Paired axial CT (left) and PSMA PET (right), 18F tracer. Slice 255 of 435.
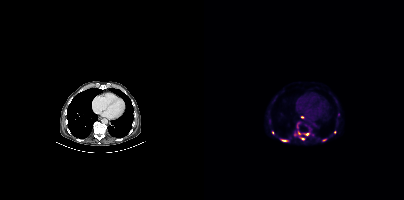
Coordinates are pixels of the whole 404×200 image, on the PET (right) panel. PSMA-avid tumor lesion bounding boxes (partial; 2 more foci not listed):
| # | x0 | y0 | x1 | y1 |
|---|---|---|---|---|
| 1 | 322 | 139 | 326 | 141 |
Small PSMA-avid foci (2 to 4 PET voxels across) near (center x, center y): (297, 125); (295, 134); (283, 140); (299, 133); (307, 133); (302, 138); (338, 114); (302, 116); (334, 132).